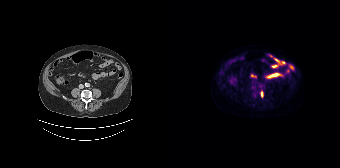
{"image_size":[340,168],"boxes_on":"pet_panel","coord_format":"x0,y0,x1,y1","lesion_bboxes":[[261,92,262,96]],"modality":"PSMA PET/CT","view":"axial","tracer":"18F"}